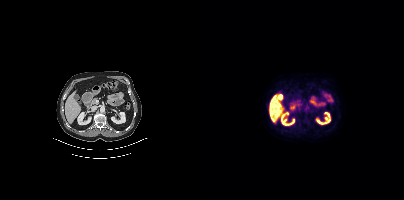
Technique: Two-panel axial: CT | PSMA PET, [18F]PSMA-1007 tracer. acquired on Siemens Biograph mCT Flow 20. slice position z = -1248 mm. PET matrix 200×200, 4.1 mm in-plane voxel size.
Findings: Negative for PSMA-avid disease on this slice.